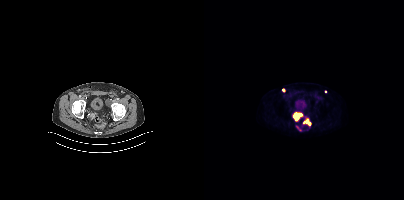
{"image_size":[404,200],"boxes_on":"pet_panel","coord_format":"x0,y0,x1,y1","partial":true,"lesion_bboxes":[[292,112,303,121],[303,118,311,126],[282,88,285,92]],"small_foci_centers":[[325,91]],"modality":"PSMA PET/CT","view":"axial","tracer":"18F"}